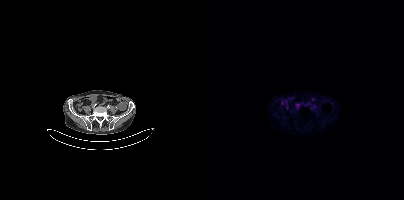
modality: PSMA PET/CT | tracer: [18F]PSMA-1007 | view: axial | PET matrix: 200×200
No tumor lesions annotated on this slice.